Technique: Left: CT. Right: PSMA PET, same axial level, 18F tracer. slice position z = -714 mm.
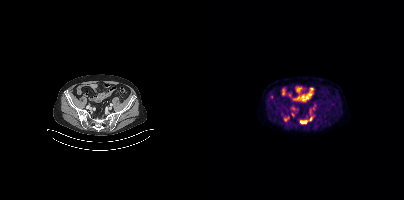
Findings: Coordinates are pixels of the whole 404×200 image, on the PET (right) panel. PSMA-avid tumor lesion bounding box (x1, y1, x2, y2): x1=300 y1=116 x2=314 y2=123. Small PSMA-avid foci (2 to 4 PET voxels across) near (center x, center y): (285, 119) / (292, 114).